Paired axial CT (left) and PSMA PET (right), 18F-PSMA tracer.
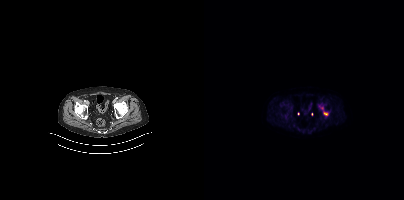
Coordinates are pixels of the whole 404×200 image, on the PET (right) panel. PSMA-avid tumor lesion bounding boxes:
| # | x0 | y0 | x1 | y1 |
|---|---|---|---|---|
| 1 | 323 | 111 | 328 | 114 |
Small PSMA-avid focus (2 to 4 PET voxels across) near (center x, center y): (322, 108).